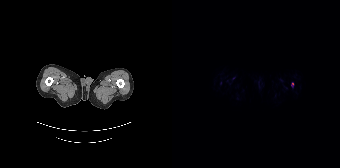
Coordinates are pixels of the whole 340×168 image, on the PET (right) panel. Small PSMA-avid focus (2 to 4 PET voxels across) near (center x, center y): (292, 83).
modality: PSMA PET/CT | tracer: [18F]PSMA-1007 | view: axial